- Two-panel axial: CT | PSMA PET, [18F]PSMA-1007 tracer
- acquired on Siemens Biograph mCT Flow 20
- slice 290 of 417
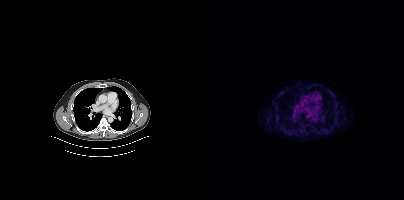
Findings: This slice has no annotated PSMA-avid lesion.